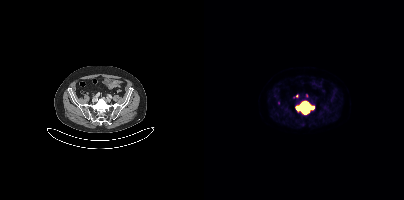
- Two-panel axial: CT | PSMA PET, [18F]PSMA-1007 tracer
- acquired on Siemens Biograph mCT Flow 20
- slice 106 of 419
- PET matrix 200×200, 4.1 mm in-plane voxel size
Findings: Coordinates are pixels of the whole 404×200 image, on the PET (right) panel. PSMA-avid tumor lesion bounding box (x1, y1, x2, y2): x1=296 y1=101 x2=314 y2=113.